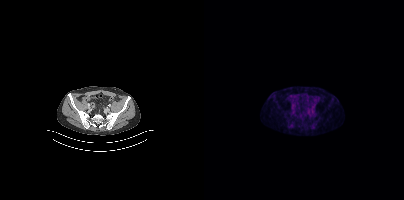
{"modality":"PSMA PET/CT","view":"axial","tracer":"[18F]PSMA-1007","image_size":[404,200],"boxes_on":"pet_panel","coord_format":"x0,y0,x1,y1","psma_avid_lesions":false}